Two-panel axial: CT | PSMA PET, [18F]PSMA-1007 tracer. Acquired on GE Discovery 690. PET matrix 256×256, 2.7 mm in-plane voxel size.
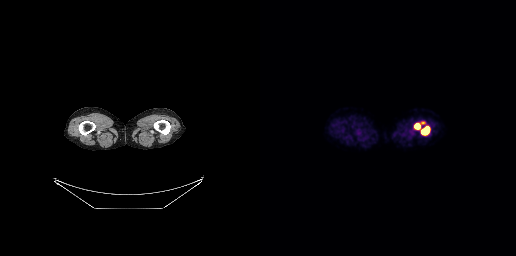
Coordinates are pixels of the whole 516×256 image, on the PET (right) panel. PSMA-avid tumor lesion bounding boxes (x1, y1, x2, y2): x1=421 y1=126 x2=430 y2=135 / x1=414 y1=123 x2=420 y2=129. Small PSMA-avid focus (2 to 4 PET voxels across) near (center x, center y): (423, 122).